Technique: Paired axial CT (left) and PSMA PET (right), [18F]PSMA-1007 tracer.
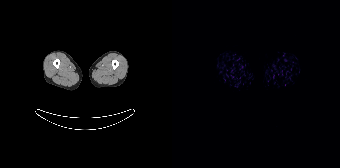
Findings: No PSMA-avid tumor lesions on this slice.